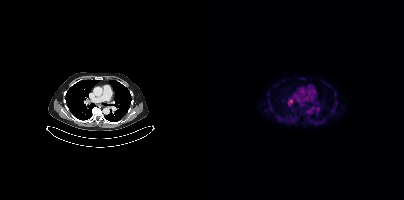
Coordinates are pixels of the whole 404×200 image, on the PET (right) panel. (showing 2 of 3 foci) PSMA-avid tumor lesion bounding box (x0,y0,x1,y1): [289,99,292,103]. Small PSMA-avid focus (2 to 4 PET voxels across) near (center x, center y): (317, 109).